modality: PSMA PET/CT | tracer: [18F]PSMA-1007 | view: axial | PET matrix: 168×168 | redaction: head region blacked out before release
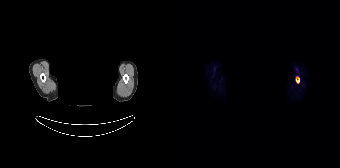
Coordinates are pixels of the whole 340×168 image, on the PET (right) panel. PSMA-avid tumor lesion bounding box (x1, y1, x2, y2): x1=296 y1=77 x2=299 y2=83.